modality: PSMA PET/CT | tracer: 18F | view: axial
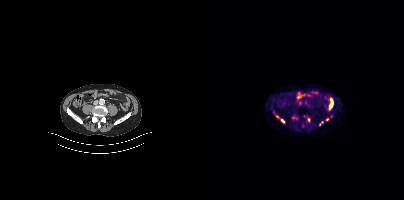
Coordinates are pixels of the whole 404×200 image, on the PET (right) panel. (showing 4 of 6 foci) PSMA-avid tumor lesion bounding box (x0,y0,x1,y1): [281,120,285,122]. Small PSMA-avid foci (2 to 4 PET voxels across) near (center x, center y): (308, 120) (277, 116) (326, 119).